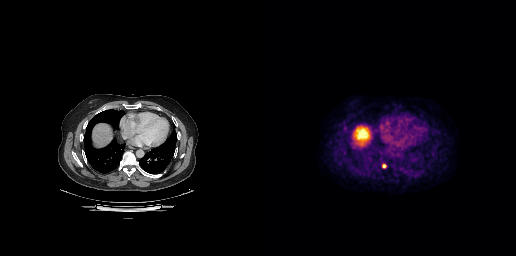
modality: PSMA PET/CT | tracer: [18F]PSMA-1007 | view: axial
Coordinates are pixels of the whole 516×256 image, on the PET (right) panel. PSMA-avid tumor lesion bounding box (x1, y1, x2, y2): x1=382 y1=164 x2=386 y2=168.